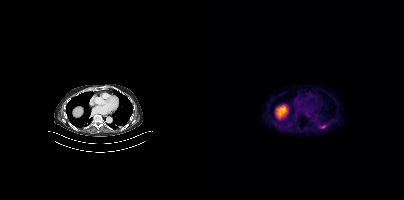
Left: CT. Right: PSMA PET, same axial level, [18F]PSMA-1007 tracer. Slice 265 of 389.
Coordinates are pixels of the whole 404×200 image, on the PET (right) panel. PSMA-avid tumor lesion bounding boxes:
| # | x0 | y0 | x1 | y1 |
|---|---|---|---|---|
| 1 | 320 | 125 | 325 | 128 |